Two-panel axial: CT | PSMA PET, [18F]PSMA-1007 tracer. Acquired on Siemens Biograph mCT Flow 20.
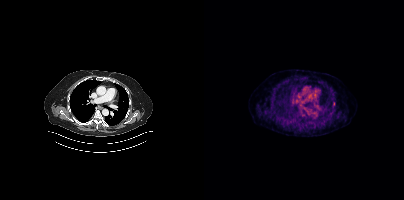
Only PSMA-avid lesion pieces thinner than 2 PET voxels on this slice (not listed).